Two-panel axial: CT | PSMA PET, 68Ga-PSMA tracer. Slice position z = 917 mm. PET matrix 200×200, 4.1 mm in-plane voxel size. Any black rectangle over the head is a privacy mask, not anatomy.
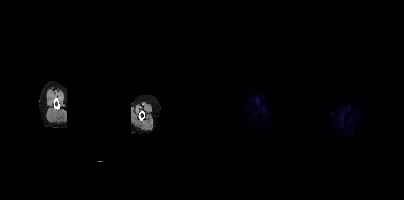
This slice has no annotated PSMA-avid lesion.